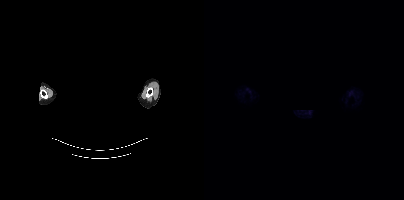
The face region was removed for patient privacy by blanking a rectangle over the head.
This slice has no annotated PSMA-avid lesion.